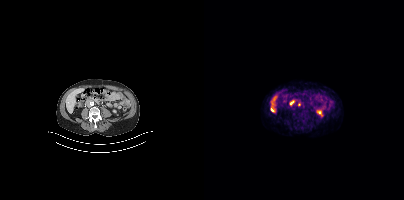
Findings: Coordinates are pixels of the whole 404×200 image, on the PET (right) panel. (showing 1 of 2 foci) PSMA-avid tumor lesion bounding box (x0,y0,x1,y1): [289,100,294,105].
- Two-panel axial: CT | PSMA PET, [68Ga]Ga-PSMA-11 tracer